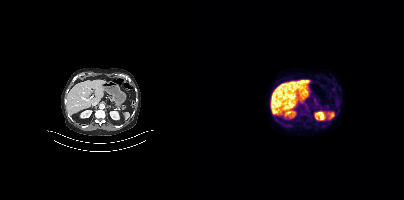
Findings: This slice has no annotated PSMA-avid lesion.
- Left: CT. Right: PSMA PET, same axial level, 18F-PSMA tracer
- slice 191 of 356